Paired axial CT (left) and PSMA PET (right), 18F-PSMA tracer. Slice 11 of 405.
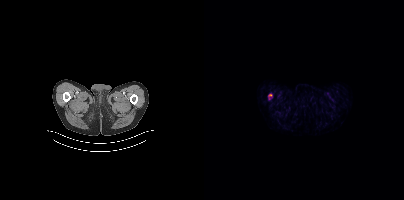
Coordinates are pixels of the whole 404×200 image, on the PET (right) panel. PSMA-avid tumor lesion bounding box (x1, y1, x2, y2): x1=268 y1=94 x2=271 y2=99.